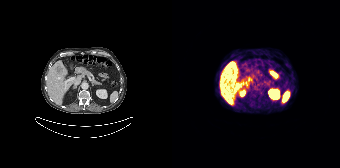
Technique: Two-panel axial: CT | PSMA PET, [68Ga]Ga-PSMA-11 tracer. slice 117 of 195.
Findings: Coordinates are pixels of the whole 340×168 image, on the PET (right) panel. PSMA-avid tumor lesion bounding boxes (x0,y0,x1,y1): [226,62,235,72], [234,71,238,75]. Small PSMA-avid foci (2 to 4 PET voxels across) near (center x, center y): (231, 76), (246, 85).